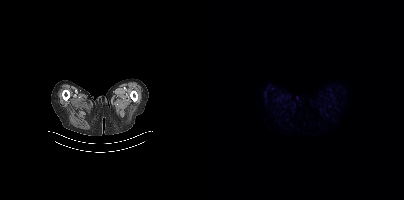
{"modality":"PSMA PET/CT","view":"axial","tracer":"18F-PSMA","image_size":[404,200],"boxes_on":"pet_panel","coord_format":"x0,y0,x1,y1","psma_avid_lesions":false}